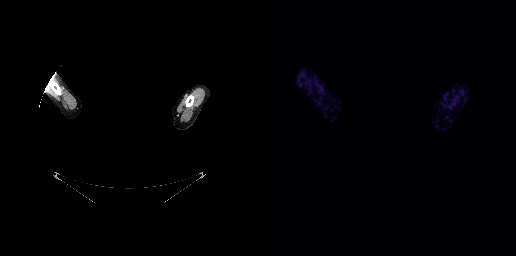
{"modality":"PSMA PET/CT","view":"axial","tracer":"[68Ga]Ga-PSMA-11","image_size":[516,256],"boxes_on":"pet_panel","coord_format":"x0,y0,x1,y1","psma_avid_lesions":false,"de-identification":"rectangular block over head set to black"}